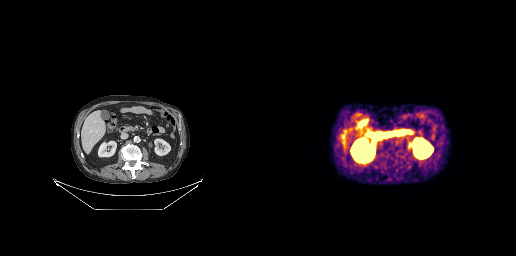
Negative for PSMA-avid disease on this slice.